modality: PSMA PET/CT | tracer: [18F]PSMA-1007 | view: axial
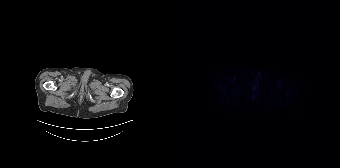
This slice has no annotated PSMA-avid lesion.